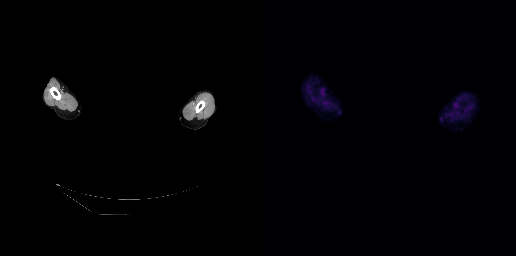
Technique: Paired axial CT (left) and PSMA PET (right), 18F-PSMA tracer. acquired on GE Discovery 690.
Note: Privacy masking over the head, with the pixels inside a rectangle set to black.
Findings: This slice has no annotated PSMA-avid lesion.